- Paired axial CT (left) and PSMA PET (right), [18F]PSMA-1007 tracer
- slice 298 of 389
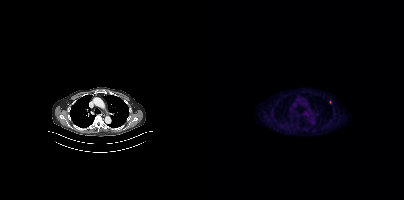
Findings: Coordinates are pixels of the whole 404×200 image, on the PET (right) panel. Small PSMA-avid focus (2 to 4 PET voxels across) near (center x, center y): (330, 102).